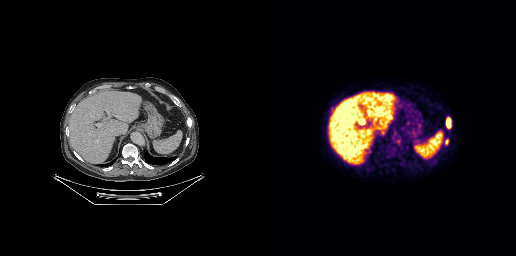
Coordinates are pixels of the whole 516×256 image, on the PET (right) panel. PSMA-avid tumor lesion bounding boxes (x1, y1, x2, y2): x1=446 y1=117 x2=451 y2=128 | x1=445 y1=139 x2=448 y2=144.